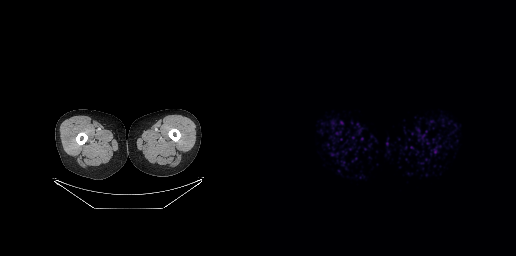
modality: PSMA PET/CT | tracer: [68Ga]Ga-PSMA-11 | view: axial
No tumor lesions annotated on this slice.